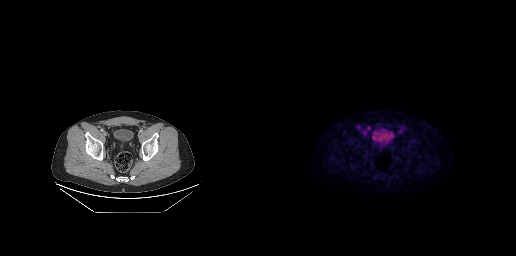
Coordinates are pixels of the whole 516×256 image, on the PET (right) panel. PSMA-avid tumor lesion bounding boxes (x0,y0,x1,y1): [357,125,360,129], [366,126,370,129].